Paired axial CT (left) and PSMA PET (right), 18F-PSMA tracer. PET matrix 200×200, 4.1 mm in-plane voxel size.
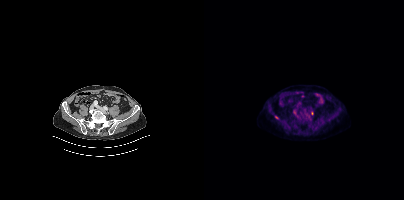
Coordinates are pixels of the whole 404×200 image, on the PET (right) panel. PSMA-avid tumor lesion bounding box (x1, y1, x2, y2): x1=293 y1=110 x2=296 y2=115. Small PSMA-avid foci (2 to 4 PET voxels across) near (center x, center y): (312, 112) / (276, 117).